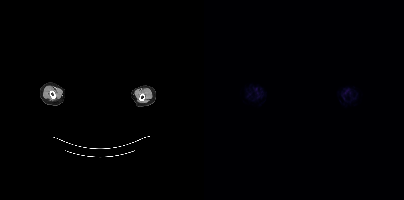
{"modality":"PSMA PET/CT","view":"axial","tracer":"18F-PSMA","image_size":[404,200],"boxes_on":"pet_panel","coord_format":"x0,y0,x1,y1","redaction":"privacy mask over head","psma_avid_lesions":false}